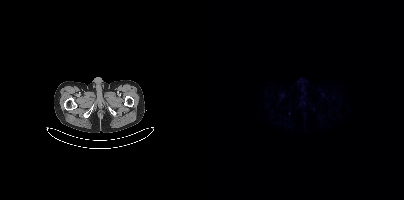
Paired axial CT (left) and PSMA PET (right), 68Ga-PSMA tracer. PET matrix 200×200, 4.1 mm in-plane voxel size. Negative for PSMA-avid disease on this slice.